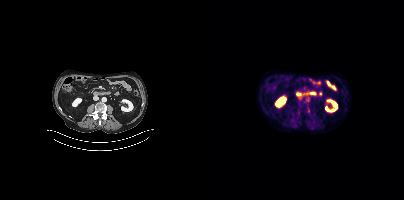
Left: CT. Right: PSMA PET, same axial level, 18F tracer. Slice position z = -578 mm. No PSMA-avid tumor lesions on this slice.